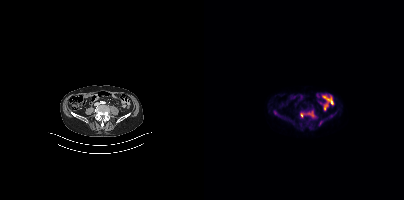
Findings: Coordinates are pixels of the whole 404×200 image, on the PET (right) panel. (showing 3 of 4 foci) PSMA-avid tumor lesion bounding box (x0, y0)-(x1, y1): (306, 112)-(313, 116). Small PSMA-avid foci (2 to 4 PET voxels across) near (center x, center y): (275, 112); (302, 114).
- Two-panel axial: CT | PSMA PET, 18F tracer
- PET matrix 200×200, 4.1 mm in-plane voxel size